Technique: Two-panel axial: CT | PSMA PET, [18F]PSMA-1007 tracer.
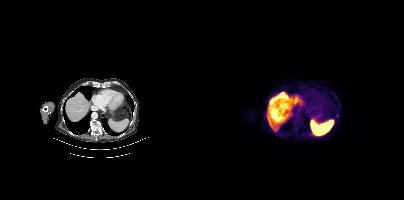
Findings: Coordinates are pixels of the whole 404×200 image, on the PET (right) panel. (showing 1 of 2 foci) Small PSMA-avid focus (2 to 4 PET voxels across) near (center x, center y): (295, 129).